A rectangular block over the head has been blanked out for de-identification. Paired axial CT (left) and PSMA PET (right), 68Ga-PSMA tracer. Slice position z = -226 mm. PET matrix 168×168, 4.1 mm in-plane voxel size.
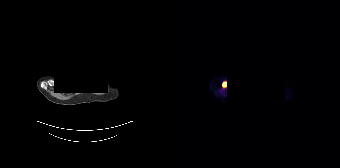
Coordinates are pixels of the whole 340×168 image, on the PET (right) panel. Small PSMA-avid focus (2 to 4 PET voxels across) near (center x, center y): (224, 84).